Paired axial CT (left) and PSMA PET (right), 18F-PSMA tracer. Acquired on Siemens Biograph mCT Flow 20. Slice position z = -924 mm. PET matrix 200×200, 4.1 mm in-plane voxel size.
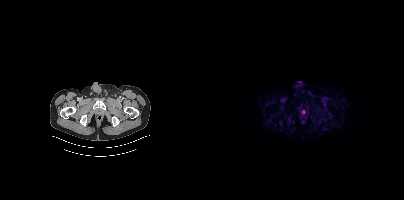
Coordinates are pixels of the whole 404×200 image, on the PET (right) panel. Small PSMA-avid focus (2 to 4 PET voxels across) near (center x, center y): (303, 112).